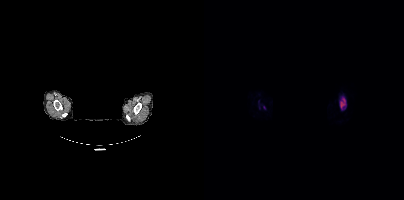
Findings: Coordinates are pixels of the whole 404×200 image, on the PET (right) panel. (showing 1 of 2 foci) PSMA-avid tumor lesion bounding box (x1, y1, x2, y2): x1=339 y1=96 x2=346 y2=110.
- Paired axial CT (left) and PSMA PET (right), 18F tracer
- PET matrix 200×200, 4.1 mm in-plane voxel size
- de-identified by setting a box covering the face to black before release